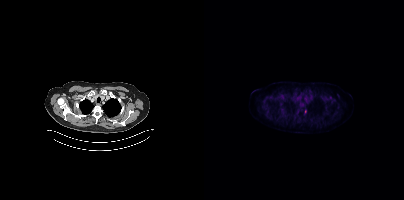
Technique: Two-panel axial: CT | PSMA PET, [18F]PSMA-1007 tracer. slice position z = -956 mm. PET matrix 200×200, 4.1 mm in-plane voxel size.
Findings: Only PSMA-avid lesion pieces thinner than 2 PET voxels on this slice (not listed).